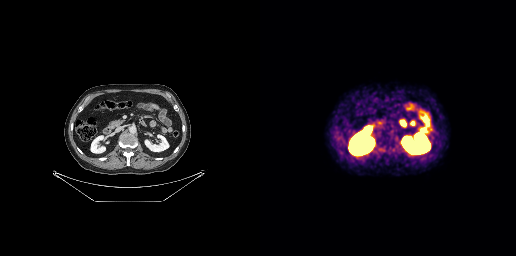
{"modality":"PSMA PET/CT","view":"axial","tracer":"68Ga-PSMA","image_size":[516,256],"boxes_on":"pet_panel","coord_format":"x0,y0,x1,y1","psma_avid_lesions":false}